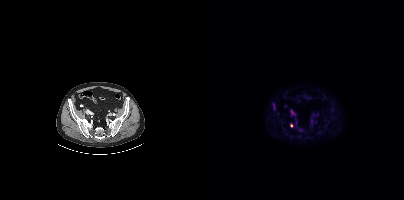
Coordinates are pixels of the whole 404×200 image, on the PET (right) panel. Small PSMA-avid focus (2 to 4 PET voxels across) near (center x, center y): (291, 125).